- Two-panel axial: CT | PSMA PET, 18F tracer
- slice 269 of 383
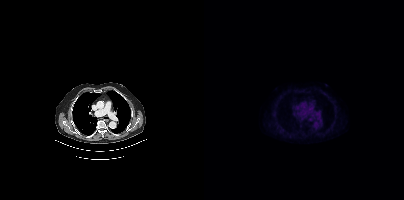
Findings: Negative for PSMA-avid disease on this slice.